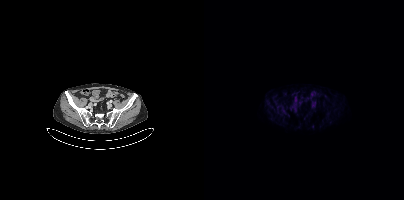
Findings: Only PSMA-avid lesion pieces thinner than 2 PET voxels on this slice (not listed).
Technique: Two-panel axial: CT | PSMA PET, [18F]PSMA-1007 tracer.